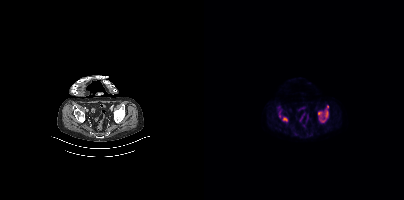
Left: CT. Right: PSMA PET, same axial level, 18F tracer. Acquired on Siemens Biograph mCT Flow 20. Slice position z = -1374 mm. PET matrix 200×200, 4.1 mm in-plane voxel size. Coordinates are pixels of the whole 404×200 image, on the PET (right) panel. PSMA-avid tumor lesion bounding boxes (x1, y1, x2, y2): x1=318 y1=106 x2=328 y2=122 | x1=282 y1=117 x2=287 y2=122 | x1=279 y1=111 x2=281 y2=117.